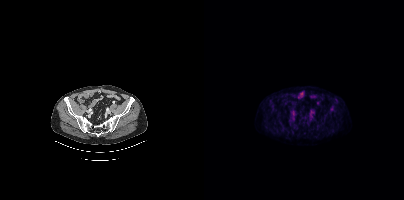
modality: PSMA PET/CT | tracer: [18F]PSMA-1007 | view: axial | PET matrix: 200×200
Negative for PSMA-avid disease on this slice.